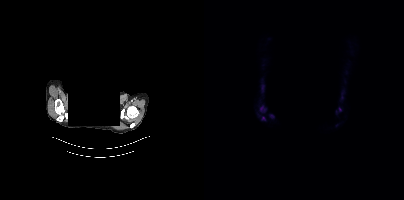
{"modality":"PSMA PET/CT","view":"axial","tracer":"[18F]PSMA-1007","image_size":[404,200],"boxes_on":"pet_panel","coord_format":"x0,y0,x1,y1","de-identification":"head region blacked out before release","lesion_bboxes":[[260,106,265,111],[262,116,265,120]],"small_foci_centers":[[272,116]]}